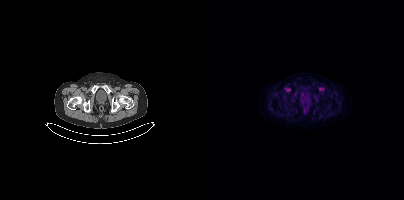
Left: CT. Right: PSMA PET, same axial level, 18F-PSMA tracer. Acquired on Siemens Biograph mCT Flow 20. Negative for PSMA-avid disease on this slice.